Paired axial CT (left) and PSMA PET (right), 68Ga tracer. Slice 194 of 263.
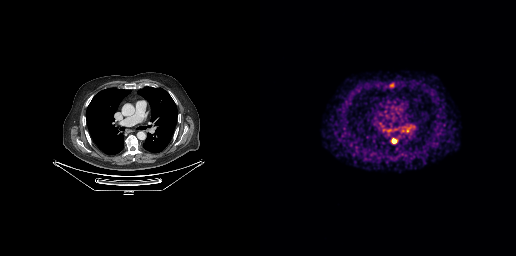
Coordinates are pixels of the whole 516×256 image, on the PET (right) panel. Small PSMA-avid foci (2 to 4 PET voxels across) near (center x, center y): (391, 84) / (393, 140).